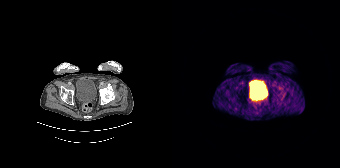
Negative for PSMA-avid disease on this slice. Left: CT. Right: PSMA PET, same axial level, 68Ga-PSMA tracer. Slice position z = -658 mm.